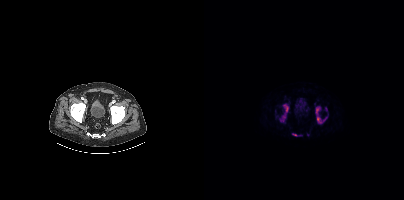
Coordinates are pixels of the whole 404×200 image, on the PET (right) panel. PSMA-avid tumor lesion bounding boxes (x1, y1, x2, y2): x1=315 y1=106 x2=327 y2=123 / x1=279 y1=104 x2=289 y2=121 / x1=292 y1=133 x2=301 y2=136. Small PSMA-avid foci (2 to 4 PET voxels across) near (center x, center y): (326, 109) / (307, 134).